Left: CT. Right: PSMA PET, same axial level, 18F tracer.
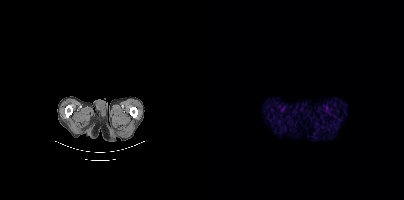
Negative for PSMA-avid disease on this slice.